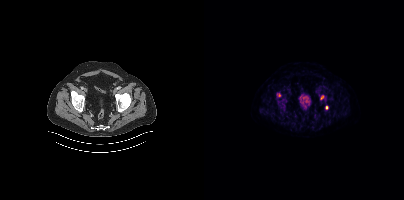
modality: PSMA PET/CT | tracer: 18F | view: axial | PET matrix: 200×200
Coordinates are pixels of the whole 404×200 image, on the PET (right) panel. PSMA-avid tumor lesion bounding boxes (x1, y1, x2, y2): x1=320 y1=95 x2=324 y2=99 / x1=277 y1=93 x2=281 y2=97. Small PSMA-avid focus (2 to 4 PET voxels across) near (center x, center y): (326, 107).